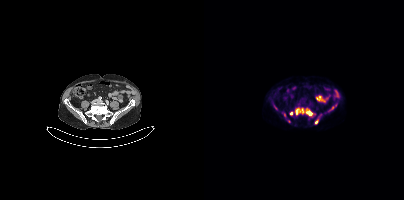
Findings: Coordinates are pixels of the whole 404×200 image, on the PET (right) panel. (showing 5 of 6 foci) PSMA-avid tumor lesion bounding boxes (x0,y0,x1,y1): [295,108,312,115]; [328,104,336,111]; [315,119,318,123]. Small PSMA-avid foci (2 to 4 PET voxels across) near (center x, center y): (291, 113); (275, 107).
- Paired axial CT (left) and PSMA PET (right), [18F]PSMA-1007 tracer
- acquired on Siemens Biograph mCT Flow 20
- slice 141 of 415
- PET matrix 200×200, 4.1 mm in-plane voxel size